An anonymization step blacked out a rectangle over the head in this scan.
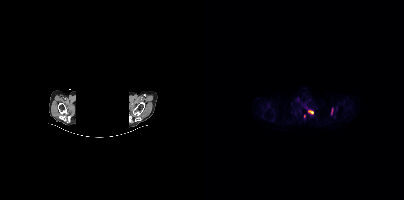
Coordinates are pixels of the whole 404×200 image, on the PET (right) panel. (showing 2 of 3 foci) PSMA-avid tumor lesion bounding box (x1, y1, x2, y2): x1=308 y1=110 x2=313 y2=113. Small PSMA-avid focus (2 to 4 PET voxels across) near (center x, center y): (304, 116).